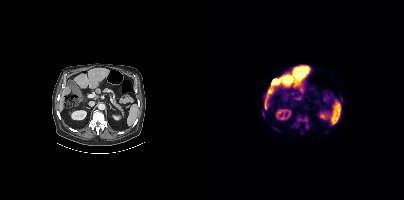
Coordinates are pixels of the whole 404×200 image, on the PET (right) panel. (showing 4 of 5 foci) PSMA-avid tumor lesion bounding boxes (x1, y1, x2, y2): x1=293 y1=115 x2=309 y2=129 | x1=296 y1=97 x2=300 y2=99. Small PSMA-avid foci (2 to 4 PET voxels across) near (center x, center y): (264, 116) | (301, 132).
modality: PSMA PET/CT | tracer: [18F]PSMA-1007 | view: axial | PET matrix: 200×200